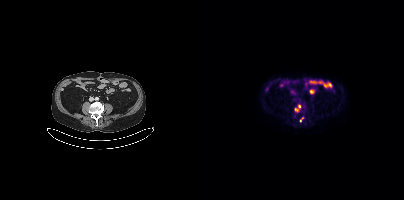
modality: PSMA PET/CT | tracer: 18F-PSMA | view: axial | PET matrix: 200×200
Coordinates are pixels of the whole 404×200 image, on the PET (right) panel. (showing 2 of 4 foci) PSMA-avid tumor lesion bounding box (x0, y0)-(x1, y1): (300, 117)-(303, 121). Small PSMA-avid focus (2 to 4 PET voxels across) near (center x, center y): (299, 106).